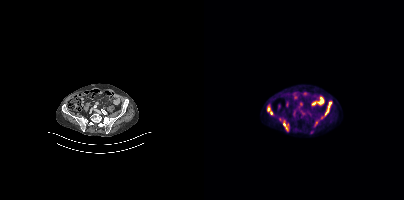
Coordinates are pixels of the whole 404×200 image, on the PET (right) panel. (showing 3 of 5 foci) PSMA-avid tumor lesion bounding boxes (x0,y0,x1,y1): [283,122,289,131] [326,102,331,113] [267,106,272,114].